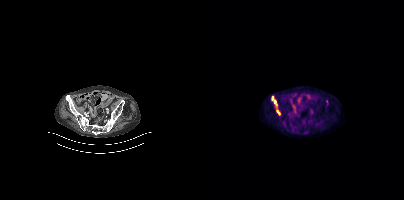
Coordinates are pixels of the whole 404×200 image, on the PET (right) panel. PSMA-avid tumor lesion bounding boxes (partial; 1 more focus not listed):
| # | x0 | y0 | x1 | y1 |
|---|---|---|---|---|
| 1 | 272 | 97 | 277 | 105 |
Left: CT. Right: PSMA PET, same axial level, [18F]PSMA-1007 tracer. Slice position z = -1454 mm.